modality: PSMA PET/CT | tracer: 68Ga | view: axial
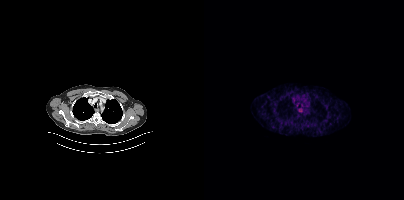
This slice has no annotated PSMA-avid lesion.